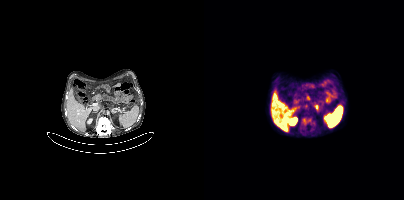
{"modality":"PSMA PET/CT","view":"axial","tracer":"[18F]PSMA-1007","image_size":[404,200],"boxes_on":"pet_panel","coord_format":"x0,y0,x1,y1","lesion_bboxes":[[300,117,315,129]]}